Two-panel axial: CT | PSMA PET, [18F]PSMA-1007 tracer. Slice position z = -1039 mm.
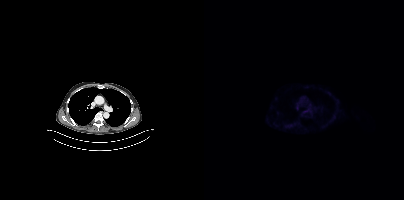
This slice has no annotated PSMA-avid lesion.